- Left: CT. Right: PSMA PET, same axial level, [18F]PSMA-1007 tracer
- acquired on Siemens Biograph mCT Flow 20
- slice 244 of 454
- PET matrix 200×200, 4.1 mm in-plane voxel size
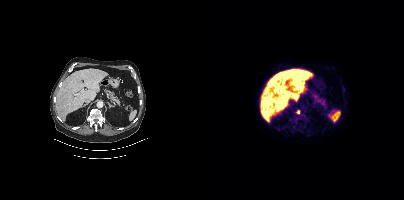
Findings: Coordinates are pixels of the whole 404×200 image, on the PET (right) panel. PSMA-avid tumor lesion bounding box (x0, y0)-(x1, y1): (296, 110)-(300, 114).